Technique: Paired axial CT (left) and PSMA PET (right), 68Ga-PSMA tracer. slice 84 of 263.
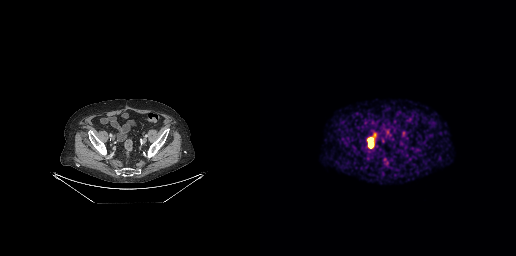
Findings: Coordinates are pixels of the whole 516×256 image, on the PET (right) panel. Small PSMA-avid foci (2 to 4 PET voxels across) near (center x, center y): (370, 144); (369, 140).